Technique: Left: CT. Right: PSMA PET, same axial level, 18F tracer. slice position z = -550 mm.
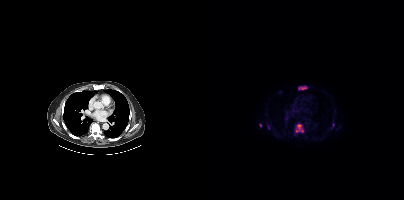
Findings: Coordinates are pixels of the whole 404×200 image, on the PET (right) panel. PSMA-avid tumor lesion bounding boxes (x0, y0)-(x1, y1): (296, 124)-(303, 132) | (298, 86)-(307, 89). Small PSMA-avid foci (2 to 4 PET voxels across) near (center x, center y): (260, 125) | (333, 124).